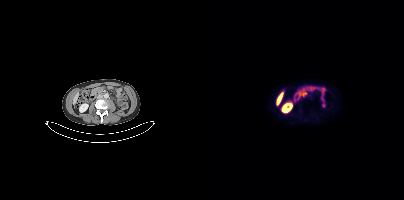
No PSMA-avid tumor lesions on this slice. Two-panel axial: CT | PSMA PET, [18F]PSMA-1007 tracer. Slice position z = -302 mm.